Technique: Two-panel axial: CT | PSMA PET, [18F]PSMA-1007 tracer.
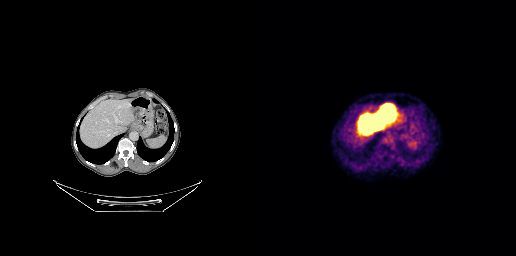
Findings: No PSMA-avid tumor lesions on this slice.